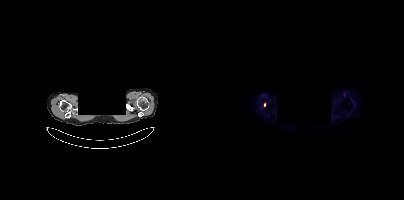
Facial anatomy redacted by setting a rectangular region of the head to black. Left: CT. Right: PSMA PET, same axial level, 18F-PSMA tracer. Acquired on Siemens Biograph mCT Flow 20. Slice 349 of 401. PET matrix 200×200, 4.1 mm in-plane voxel size. Coordinates are pixels of the whole 404×200 image, on the PET (right) panel. Small PSMA-avid focus (2 to 4 PET voxels across) near (center x, center y): (264, 104).